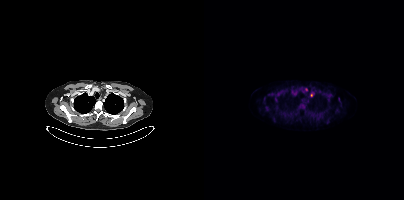
Two-panel axial: CT | PSMA PET, 18F tracer. PET matrix 200×200, 4.1 mm in-plane voxel size. Coordinates are pixels of the whole 404×200 image, on the PET (right) panel. Small PSMA-avid foci (2 to 4 PET voxels across) near (center x, center y): (311, 95) (303, 106) (306, 89).